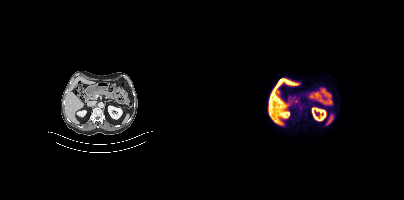
{"modality":"PSMA PET/CT","view":"axial","tracer":"18F","image_size":[404,200],"boxes_on":"pet_panel","coord_format":"x0,y0,x1,y1","psma_avid_lesions":false}